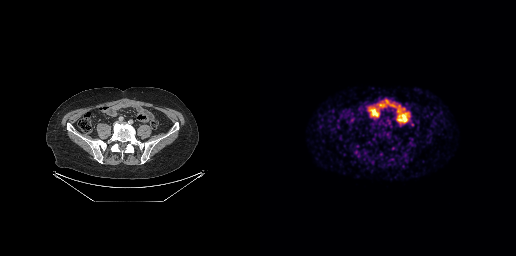
{"modality":"PSMA PET/CT","view":"axial","tracer":"68Ga-PSMA","image_size":[516,256],"boxes_on":"pet_panel","coord_format":"x0,y0,x1,y1","psma_avid_lesions":false}